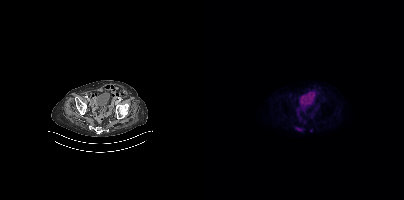
Coordinates are pixels of the whole 404×200 image, on the PET (right) panel. PSMA-avid tumor lesion bounding box (x1, y1, x2, y2): x1=296 y1=127 x2=302 y2=130. Small PSMA-avid focus (2 to 4 PET voxels across) near (center x, center y): (311, 130).